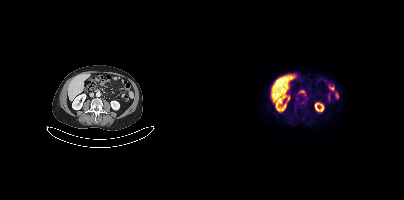
Two-panel axial: CT | PSMA PET, [18F]PSMA-1007 tracer. Acquired on Siemens Biograph mCT Flow 20. Slice position z = -727 mm. No tumor lesions annotated on this slice.